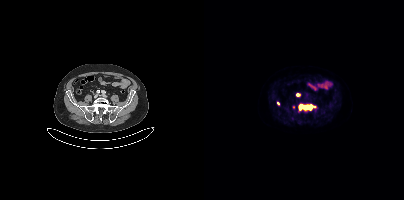
Technique: Two-panel axial: CT | PSMA PET, 18F-PSMA tracer. acquired on Siemens Biograph mCT Flow 20.
Findings: Coordinates are pixels of the whole 404×200 image, on the PET (right) panel. PSMA-avid tumor lesion bounding box (x1, y1, x2, y2): x1=299 y1=105 x2=312 y2=109. Small PSMA-avid foci (2 to 4 PET voxels across) near (center x, center y): (278, 103); (297, 94); (293, 106).